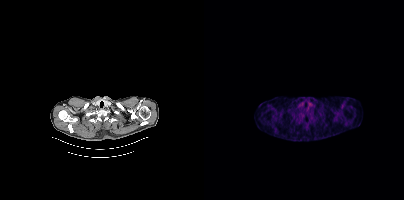
No tumor lesions annotated on this slice.
modality: PSMA PET/CT | tracer: 18F-PSMA | view: axial | PET matrix: 200×200